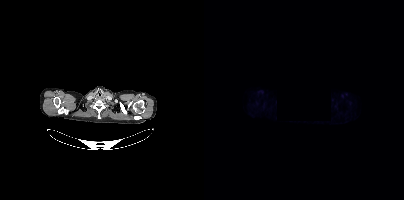
Technique: Paired axial CT (left) and PSMA PET (right), [18F]PSMA-1007 tracer. acquired on Siemens Biograph mCT Flow 20. slice position z = 392 mm.
Note: A black rectangle in this scan is a privacy mask, not anatomy.
Findings: This slice has no annotated PSMA-avid lesion.